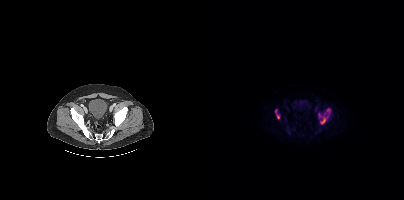
Coordinates are pixels of the whole 404×200 image, on the PET (right) panel. PSMA-avid tumor lesion bounding boxes (partial; 1 more focus not listed):
| # | x0 | y0 | x1 | y1 |
|---|---|---|---|---|
| 1 | 318 | 108 | 330 | 124 |
| 2 | 275 | 109 | 279 | 118 |
Left: CT. Right: PSMA PET, same axial level, 18F-PSMA tracer. Acquired on Siemens Biograph mCT Flow 20. PET matrix 200×200, 4.1 mm in-plane voxel size.